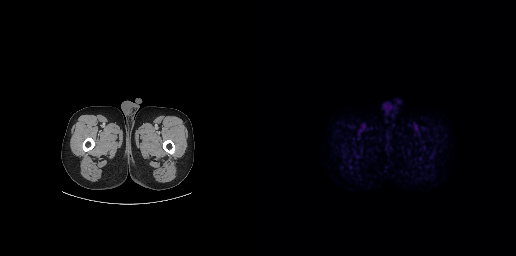
Negative for PSMA-avid disease on this slice.
modality: PSMA PET/CT | tracer: 18F-PSMA | view: axial